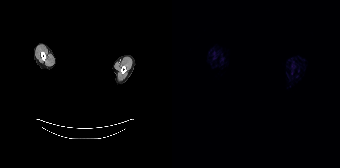
A rectangle over the head was blacked out to remove identifiable facial features. Paired axial CT (left) and PSMA PET (right), 68Ga tracer. Slice position z = 44 mm. PET matrix 168×168, 4.1 mm in-plane voxel size. No PSMA-avid tumor lesions on this slice.